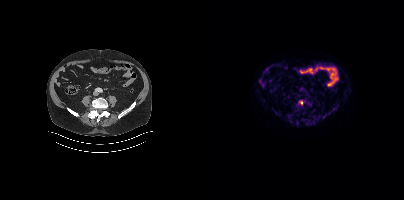
Coordinates are pixels of the whole 404×200 image, on the PET (right) panel. Small PSMA-avid focus (2 to 4 PET voxels across) near (center x, center y): (301, 102).